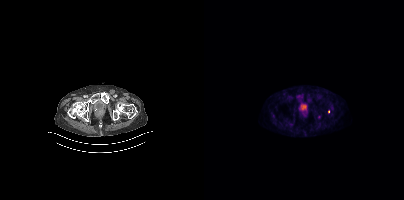
Findings: Coordinates are pixels of the whole 404×200 image, on the PET (right) panel. Small PSMA-avid foci (2 to 4 PET voxels across) near (center x, center y): (319, 117); (328, 111).
- Two-panel axial: CT | PSMA PET, [18F]PSMA-1007 tracer